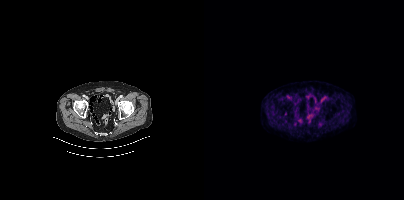
Two-panel axial: CT | PSMA PET, 18F tracer. Slice 93 of 454. PET matrix 200×200, 4.1 mm in-plane voxel size. Negative for PSMA-avid disease on this slice.